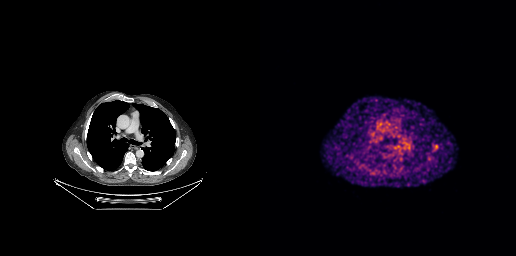
Coordinates are pixels of the whole 516×256 image, on the PET (right) panel. PSMA-avid tumor lesion bounding box (x0,y0,x1,y1): [433,144,438,149].